modality: PSMA PET/CT | tracer: 18F | view: axial | PET matrix: 200×200
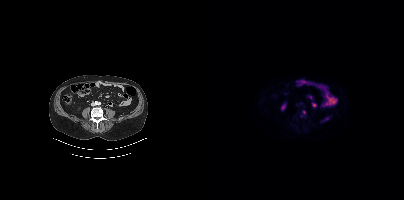
Coordinates are pixels of the whole 404×200 image, on the PET (right) panel. (showing 1 of 2 foci) Small PSMA-avid focus (2 to 4 PET voxels across) near (center x, center y): (304, 112).